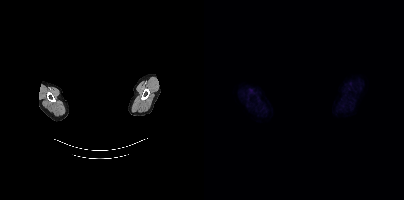
Negative for PSMA-avid disease on this slice. Two-panel axial: CT | PSMA PET, 18F tracer. PET matrix 200×200, 4.1 mm in-plane voxel size. A rectangular block over the head has been blanked out for de-identification.